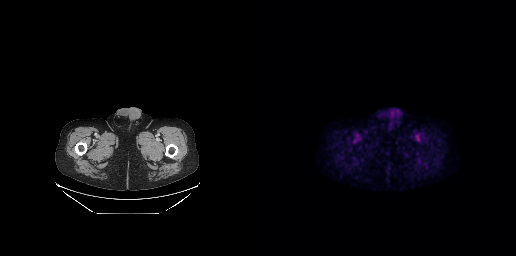
Technique: Two-panel axial: CT | PSMA PET, [18F]PSMA-1007 tracer. acquired on GE Discovery 690. slice position z = -778 mm. PET matrix 256×256, 2.7 mm in-plane voxel size.
Findings: No PSMA-avid tumor lesions on this slice.